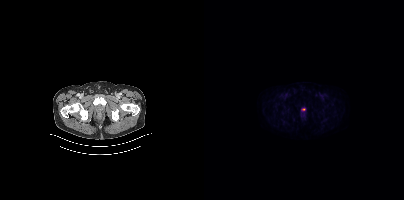
modality: PSMA PET/CT | tracer: 18F | view: axial | PET matrix: 200×200
Only PSMA-avid lesion pieces thinner than 2 PET voxels on this slice (not listed).